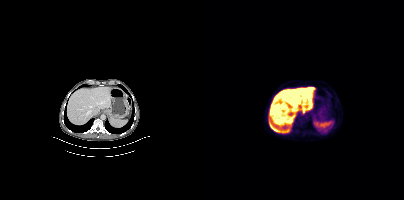
- Two-panel axial: CT | PSMA PET, 18F-PSMA tracer
Findings: This slice has no annotated PSMA-avid lesion.